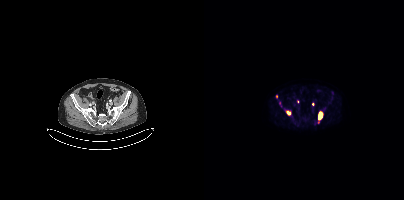
Coordinates are pixels of the whole 404×200 image, on the PET (right) panel. (showing 5 of 6 foci) PSMA-avid tumor lesion bounding boxes (x1, y1, x2, y2): x1=318 y1=112 x2=322 y2=120; x1=279 y1=101 x2=282 y2=107. Small PSMA-avid foci (2 to 4 PET voxels across) near (center x, center y): (324, 108); (276, 96); (318, 122).
modality: PSMA PET/CT | tracer: 18F | view: axial | PET matrix: 200×200